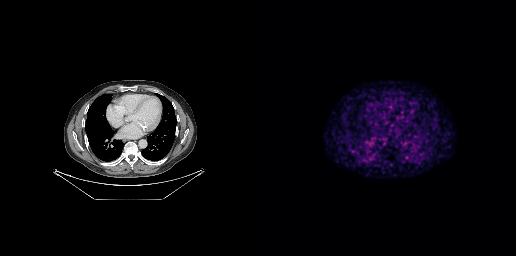
Technique: Left: CT. Right: PSMA PET, same axial level, 68Ga tracer.
Findings: No tumor lesions annotated on this slice.